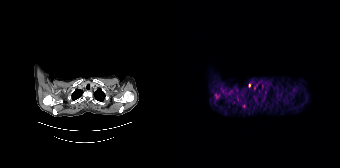
Technique: Left: CT. Right: PSMA PET, same axial level, 68Ga-PSMA tracer. slice position z = -258 mm. PET matrix 168×168, 4.1 mm in-plane voxel size.
Findings: Coordinates are pixels of the whole 340×168 image, on the PET (right) panel. (showing 1 of 3 foci) Small PSMA-avid focus (2 to 4 PET voxels across) near (center x, center y): (249, 85).